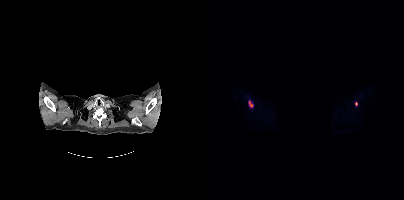
{"modality":"PSMA PET/CT","view":"axial","tracer":"18F-PSMA","image_size":[404,200],"boxes_on":"pet_panel","coord_format":"x0,y0,x1,y1","lesion_bboxes":[[248,100,253,107]],"small_foci_centers":[[356,103]],"de-identification":"region redacted"}